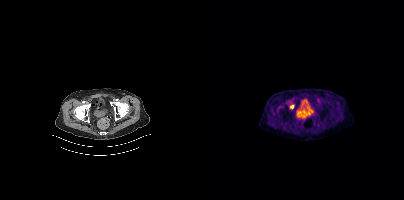
{"modality":"PSMA PET/CT","view":"axial","tracer":"18F-PSMA","image_size":[404,200],"boxes_on":"pet_panel","coord_format":"x0,y0,x1,y1","lesion_bboxes":[],"small_foci_centers":[[292,106]]}